- Left: CT. Right: PSMA PET, same axial level, 18F tracer
- PET matrix 256×256, 2.7 mm in-plane voxel size
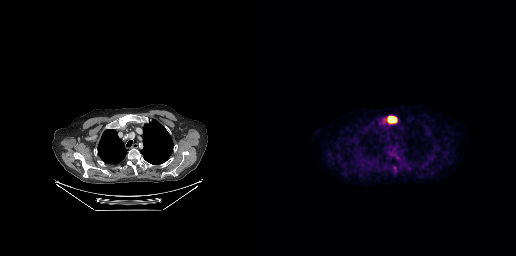
Findings: Coordinates are pixels of the whole 516×256 image, on the PET (right) panel. PSMA-avid tumor lesion bounding box (x1, y1, x2, y2): x1=388 y1=116 x2=396 y2=122.